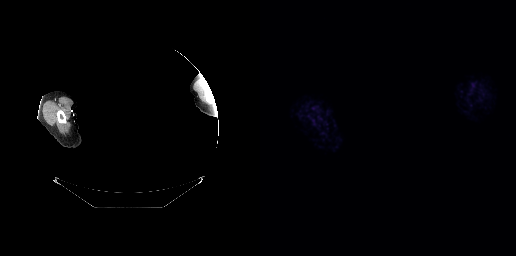
redaction: face masked with black rectangle | modality: PSMA PET/CT | tracer: 68Ga-PSMA | view: axial | PET matrix: 256×256
No PSMA-avid tumor lesions on this slice.